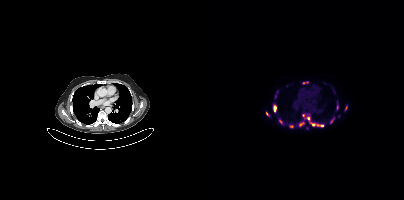
Coordinates are pixels of the whole 404×200 image, on the PET (right) panel. (showing 12 of 14 foci) PSMA-avid tumor lesion bounding boxes (x1, y1, x2, y2): x1=299 y1=121 x2=304 y2=126; x1=318 y1=124 x2=323 y2=127; x1=273 y1=106 x2=276 y2=111; x1=289 y1=125 x2=293 y2=127; x1=303 y1=81 x2=308 y2=83; x1=345 y1=105 x2=347 y2=110; x1=330 y1=118 x2=334 y2=123; x1=312 y1=124 x2=316 y2=125. Small PSMA-avid foci (2 to 4 PET voxels across) near (center x, center y): (308, 118); (280, 121); (303, 115); (266, 113).